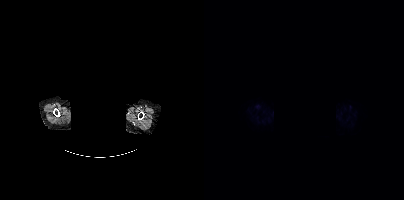
- the head region is masked for de-identification
- Left: CT. Right: PSMA PET, same axial level, 18F tracer
- slice position z = -868 mm
Findings: Negative for PSMA-avid disease on this slice.